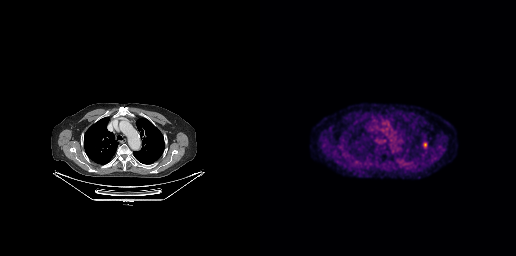
Coordinates are pixels of the whole 516×256 image, on the PET (right) panel. Small PSMA-avid focus (2 to 4 PET voxels across) near (center x, center y): (425, 144).
modality: PSMA PET/CT | tracer: [18F]PSMA-1007 | view: axial